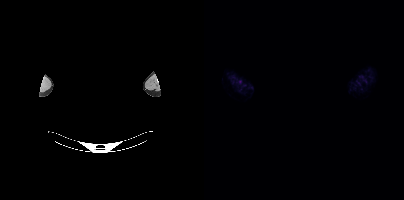
Technique: Left: CT. Right: PSMA PET, same axial level, 18F tracer. acquired on Siemens Biograph mCT Flow 20. PET matrix 200×200, 4.1 mm in-plane voxel size.
Note: The head region is masked for de-identification.
Findings: No PSMA-avid tumor lesions on this slice.